Technique: Paired axial CT (left) and PSMA PET (right), 18F tracer. acquired on GE Discovery 690. slice 159 of 299. PET matrix 256×256, 2.7 mm in-plane voxel size.
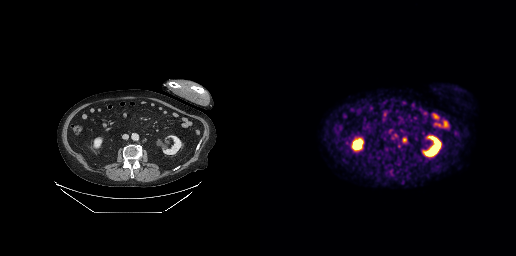
Findings: Coordinates are pixels of the whole 516×256 image, on the PET (right) panel. Small PSMA-avid focus (2 to 4 PET voxels across) near (center x, center y): (404, 139).